Technique: Left: CT. Right: PSMA PET, same axial level, [18F]PSMA-1007 tracer. slice position z = -602 mm.
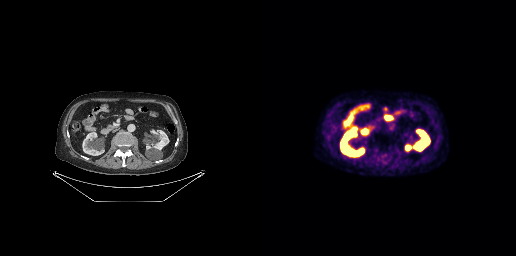
Findings: Negative for PSMA-avid disease on this slice.